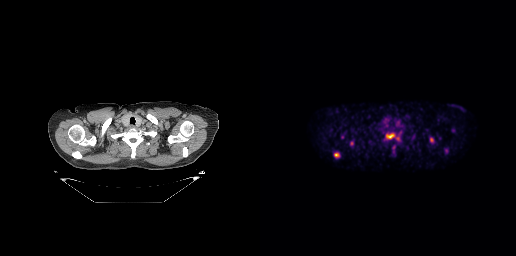
Left: CT. Right: PSMA PET, same axial level, 18F-PSMA tracer. Slice 254 of 299. PET matrix 256×256, 2.7 mm in-plane voxel size.
Coordinates are pixels of the whole 516×256 image, on the PET (right) panel. PSMA-avid tumor lesion bounding boxes (partial; 2 more foci not listed):
| # | x0 | y0 | x1 | y1 |
|---|---|---|---|---|
| 1 | 386 | 133 | 395 | 139 |
| 2 | 334 | 152 | 339 | 157 |
| 3 | 430 | 138 | 433 | 142 |
Small PSMA-avid focus (2 to 4 PET voxels across) near (center x, center y): (351, 143).